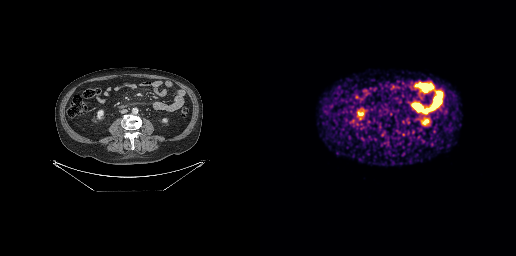
Findings: This slice has no annotated PSMA-avid lesion.
Technique: Left: CT. Right: PSMA PET, same axial level, [68Ga]Ga-PSMA-11 tracer. slice 109 of 263.